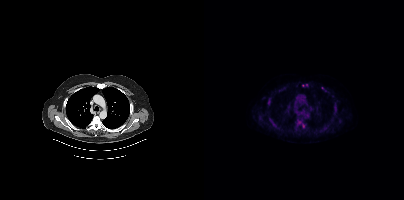
Findings: Coordinates are pixels of the whole 404×200 image, on the PET (right) panel. (showing 10 of 11 foci) PSMA-avid tumor lesion bounding boxes (x0, y0)-(x1, y1): (297, 120)-(306, 128) | (271, 120)-(278, 127) | (267, 99)-(271, 104) | (334, 108)-(337, 112) | (333, 102)-(337, 106). Small PSMA-avid foci (2 to 4 PET voxels across) near (center x, center y): (305, 84) | (323, 128) | (313, 131) | (322, 87) | (299, 133).
- Two-panel axial: CT | PSMA PET, 18F tracer
- slice position z = -865 mm